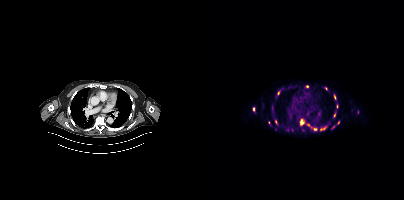
- Left: CT. Right: PSMA PET, same axial level, 18F tracer
- acquired on Siemens Biograph mCT Flow 20
Findings: Coordinates are pixels of the whole 404×200 image, on the PET (right) panel. (showing 14 of 18 foci) PSMA-avid tumor lesion bounding boxes (x1, y1, x2, y2): x1=300 y1=119 x2=304 y2=125 / x1=320 y1=126 x2=326 y2=130 / x1=334 y1=94 x2=336 y2=99 / x1=334 y1=113 x2=335 y2=117. Small PSMA-avid foci (2 to 4 PET voxels across) near (center x, center y): (315, 129) / (253, 108) / (307, 86) / (326, 88) / (278, 93) / (337, 106) / (275, 121) / (338, 122) / (308, 124) / (333, 126).